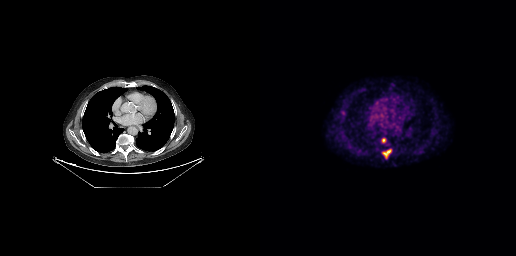
modality: PSMA PET/CT | tracer: [18F]PSMA-1007 | view: axial | PET matrix: 256×256
Coordinates are pixels of the whole 516×256 image, on the PET (right) panel. PSMA-avid tumor lesion bounding box (x0, y0)-(x1, y1): (383, 149)-(391, 157). Small PSMA-avid foci (2 to 4 PET voxels across) near (center x, center y): (383, 140); (343, 113).